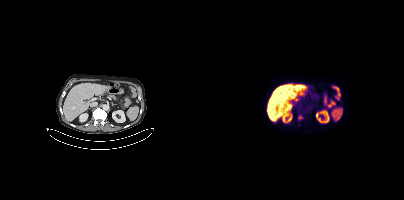
Coordinates are pixels of the whole 404×200 image, on the PET (right) panel. PSMA-avid tumor lesion bounding box (x0, y0)-(x1, y1): (298, 115)-(302, 119).